Technique: Paired axial CT (left) and PSMA PET (right), 18F-PSMA tracer. acquired on GE Discovery 690. slice 172 of 263.
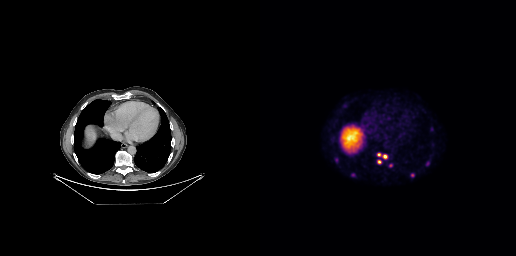
Findings: Coordinates are pixels of the whole 516×256 image, on the PET (right) panel. (showing 6 of 7 foci) PSMA-avid tumor lesion bounding boxes (x0,y0,x1,y1): [377,153,387,158]; [425,161,429,166]; [377,160,381,163]; [351,173,355,176]. Small PSMA-avid foci (2 to 4 PET voxels across) near (center x, center y): (412, 174); (391, 165).